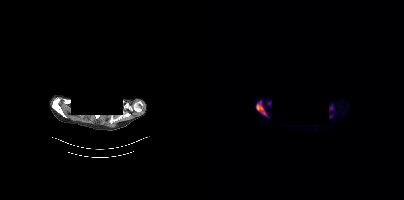
{"image_size":[404,200],"boxes_on":"pet_panel","coord_format":"x0,y0,x1,y1","partial":true,"lesion_bboxes":[[256,101,266,115],[268,101,271,105]],"small_foci_centers":[[331,107]],"modality":"PSMA PET/CT","view":"axial","tracer":"18F-PSMA","deidentification":"facial region redacted"}